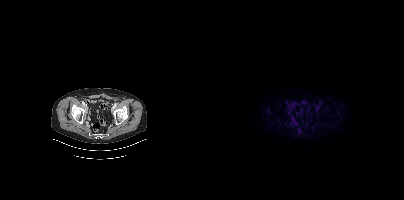
This slice has no annotated PSMA-avid lesion.